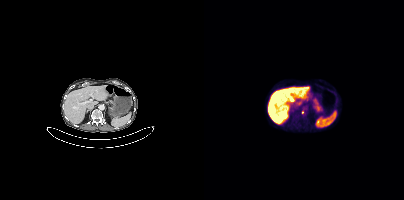
Technique: Left: CT. Right: PSMA PET, same axial level, [18F]PSMA-1007 tracer. PET matrix 200×200, 4.1 mm in-plane voxel size.
Findings: Coordinates are pixels of the whole 404×200 image, on the PET (right) panel. Small PSMA-avid focus (2 to 4 PET voxels across) near (center x, center y): (302, 112).